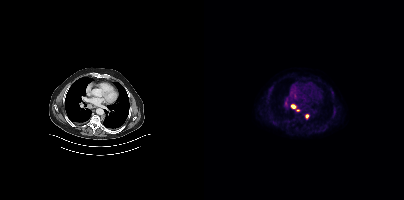
Coordinates are pixels of the whole 404×200 image, on the PET (right) panel. PSMA-avid tumor lesion bounding boxes (partial; 1 more focus not listed):
| # | x0 | y0 | x1 | y1 |
|---|---|---|---|---|
| 1 | 291 | 105 | 295 | 108 |
Small PSMA-avid focus (2 to 4 PET voxels across) near (center x, center y): (307, 116).
Left: CT. Right: PSMA PET, same axial level, [18F]PSMA-1007 tracer. Slice 271 of 413. PET matrix 200×200, 4.1 mm in-plane voxel size.